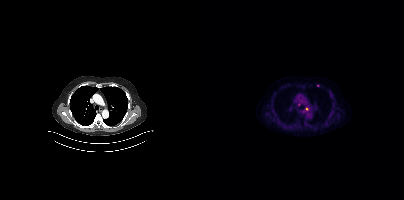
Findings: Coordinates are pixels of the whole 404×200 image, on the PET (right) panel. Small PSMA-avid foci (2 to 4 PET voxels across) near (center x, center y): (306, 109) / (299, 104) / (318, 85).
- Two-panel axial: CT | PSMA PET, [18F]PSMA-1007 tracer
- slice 261 of 356